Paired axial CT (left) and PSMA PET (right), 18F tracer. Acquired on Siemens Biograph mCT Flow 20. PET matrix 200×200, 4.1 mm in-plane voxel size.
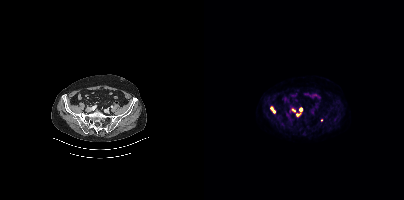
Coordinates are pixels of the whole 404×200 image, on the PET (right) panel. (showing 3 of 6 foci) PSMA-avid tumor lesion bounding box (x1, y1, x2, y2): x1=271 y1=107 x2=275 y2=112. Small PSMA-avid foci (2 to 4 PET voxels across) near (center x, center y): (300, 109) / (293, 110).